Two-panel axial: CT | PSMA PET, 18F-PSMA tracer. Acquired on Siemens Biograph mCT Flow 20. Slice 236 of 444. PET matrix 200×200, 4.1 mm in-plane voxel size.
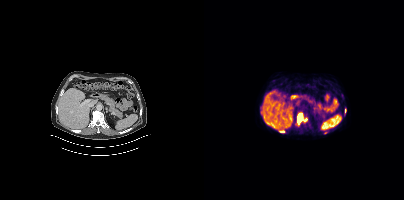
Coordinates are pixels of the whole 404×200 image, on the PET (right) panel. PSMA-avid tumor lesion bounding box (x0,y0,x1,y1): [297,113,307,124].